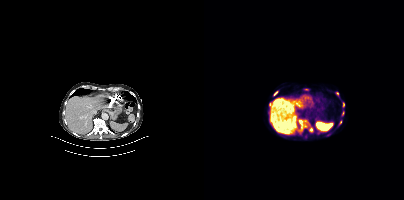
Findings: Coordinates are pixels of the whole 404×200 image, on the PET (right) panel. (showing 7 of 8 foci) PSMA-avid tumor lesion bounding boxes (x1, y1, x2, y2): x1=297 y1=119 x2=313 y2=133 | x1=342 y1=102 x2=344 y2=107 | x1=342 y1=111 x2=344 y2=115 | x1=274 y1=91 x2=277 y2=95. Small PSMA-avid foci (2 to 4 PET voxels across) near (center x, center y): (337, 93) | (270, 104) | (340, 122).
Technique: Left: CT. Right: PSMA PET, same axial level, [18F]PSMA-1007 tracer.